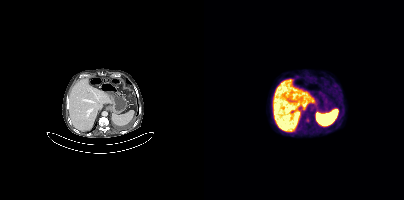
{"modality":"PSMA PET/CT","view":"axial","tracer":"18F","image_size":[404,200],"boxes_on":"pet_panel","coord_format":"x0,y0,x1,y1","lesion_bboxes":[],"small_foci_centers":[[299,127]]}